modality: PSMA PET/CT | tracer: [18F]PSMA-1007 | view: axial
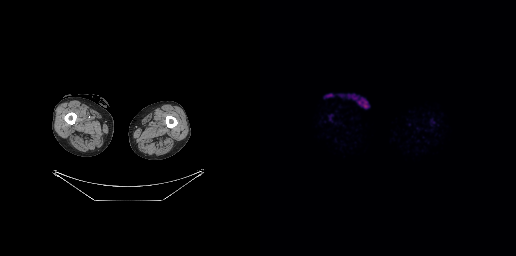
This slice has no annotated PSMA-avid lesion.